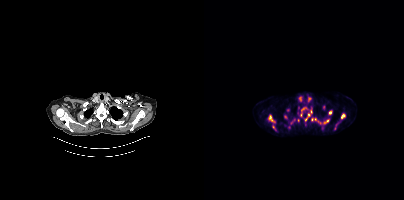
Coordinates are pixels of the whole 404×200 image, on the PET (right) panel. (showing 14 of 20 foci) PSMA-avid tumor lesion bounding boxes (x0,y0,x1,y1): [268,114,275,123], [305,110,312,120], [341,113,345,118], [272,125,276,130], [324,119,329,123], [290,119,295,124]. Small PSMA-avid foci (2 to 4 PET voxels across) near (center x, center y): (330, 112), (285, 116), (312, 119), (298, 120), (315, 119), (302, 109), (287, 110), (300, 115).